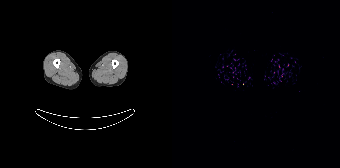
This slice has no annotated PSMA-avid lesion. Two-panel axial: CT | PSMA PET, 18F tracer. Acquired on Siemens Biograph 64-4R TruePoint. Slice 1 of 165.